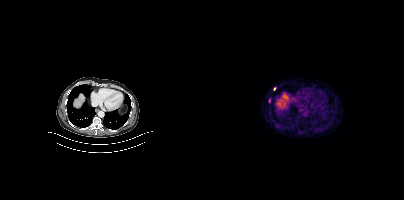
modality: PSMA PET/CT | tracer: [68Ga]Ga-PSMA-11 | view: axial
Coordinates are pixels of the whole 404×200 image, on the PET (right) panel. (showing 1 of 2 foci) Small PSMA-avid focus (2 to 4 PET voxels across) near (center x, center y): (269, 100).